Paired axial CT (left) and PSMA PET (right), 18F tracer. PET matrix 200×200, 4.1 mm in-plane voxel size.
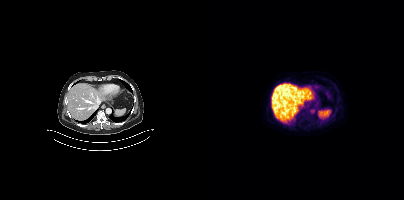
This slice has no annotated PSMA-avid lesion.